Two-panel axial: CT | PSMA PET, 18F tracer. Acquired on Siemens Biograph mCT Flow 20. Slice position z = -290 mm. De-identified by setting a box covering the face to black before release.
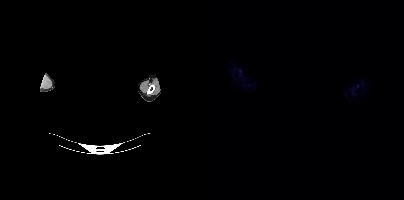
This slice has no annotated PSMA-avid lesion.